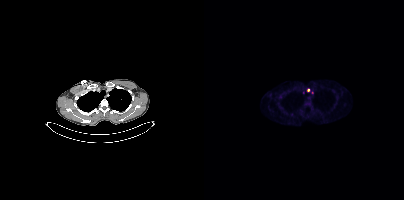
Technique: Two-panel axial: CT | PSMA PET, 18F-PSMA tracer. slice 347 of 448.
Findings: Coordinates are pixels of the whole 404×200 image, on the PET (right) panel. (showing 1 of 3 foci) Small PSMA-avid focus (2 to 4 PET voxels across) near (center x, center y): (308, 89).